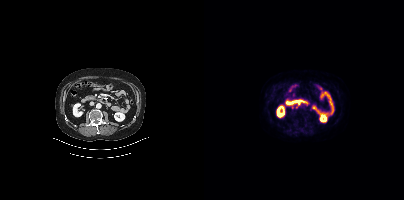
Two-panel axial: CT | PSMA PET, [18F]PSMA-1007 tracer. Only PSMA-avid lesion pieces thinner than 2 PET voxels on this slice (not listed).